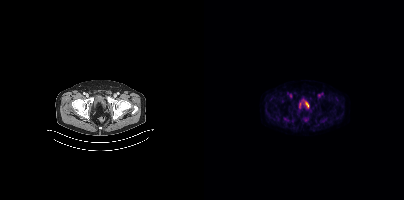
{"modality":"PSMA PET/CT","view":"axial","tracer":"18F-PSMA","image_size":[404,200],"boxes_on":"pet_panel","coord_format":"x0,y0,x1,y1","partial":true,"lesion_bboxes":[[283,117,290,121],[322,118,326,122]]}